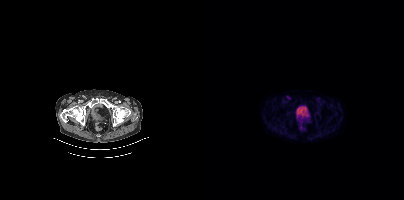
{"image_size":[404,200],"boxes_on":"pet_panel","coord_format":"x0,y0,x1,y1","lesion_bboxes":[[286,95,290,99]],"modality":"PSMA PET/CT","view":"axial","tracer":"18F-PSMA"}